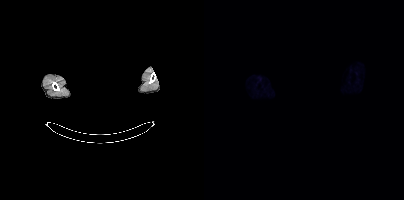
Technique: Left: CT. Right: PSMA PET, same axial level, 18F-PSMA tracer. slice 417 of 448.
Note: The head region is masked for de-identification.
Findings: This slice has no annotated PSMA-avid lesion.